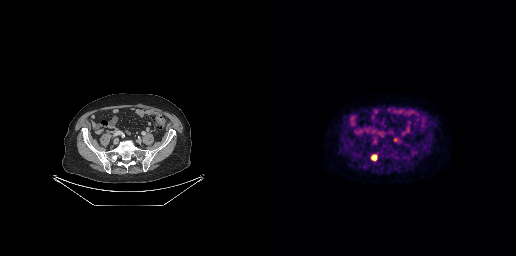
Coordinates are pixels of the whole 516×256 image, on the PET (right) panel. PSMA-avid tumor lesion bounding box (x0, y0)-(x1, y1): (371, 155)-(376, 160). Small PSMA-avid focus (2 to 4 PET voxels across) near (center x, center y): (395, 139).